modality: PSMA PET/CT | tracer: [18F]PSMA-1007 | view: axial
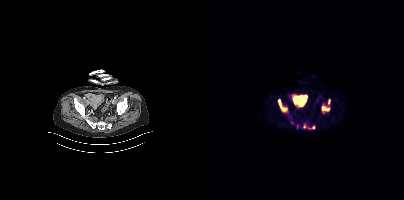
Coordinates are pixels of the whole 404×200 image, on the PET (right) panel. (showing 4 of 6 foci) PSMA-avid tumor lesion bounding boxes (x1, y1, x2, y2): x1=278 y1=99 x2=286 y2=111; x1=322 y1=104 x2=329 y2=112; x1=328 y1=99 x2=330 y2=103. Small PSMA-avid focus (2 to 4 PET voxels across) near (center x, center y): (313, 127).